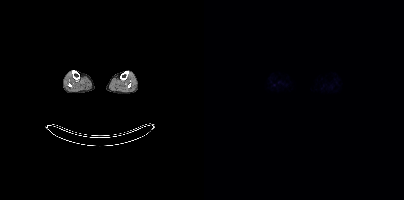
Technique: Two-panel axial: CT | PSMA PET, 18F tracer. acquired on Siemens Biograph mCT Flow 20. slice 216 of 963.
Findings: No PSMA-avid tumor lesions on this slice.